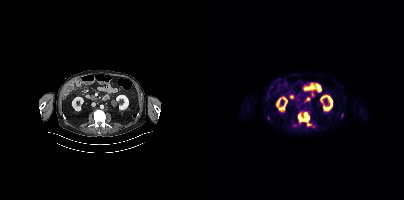
{"image_size":[404,200],"boxes_on":"pet_panel","coord_format":"x0,y0,x1,y1","lesion_bboxes":[[298,112,309,125]],"small_foci_centers":[[342,115]],"modality":"PSMA PET/CT","view":"axial","tracer":"18F"}